- Left: CT. Right: PSMA PET, same axial level, 18F-PSMA tracer
- slice position z = -1475 mm
- PET matrix 200×200, 4.1 mm in-plane voxel size
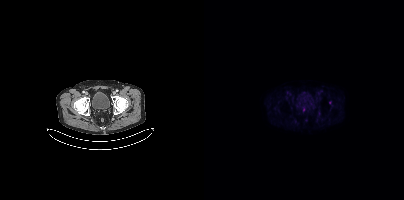
Findings: Coordinates are pixels of the whole 404×200 image, on the PET (right) panel. (showing 1 of 2 foci) Small PSMA-avid focus (2 to 4 PET voxels across) near (center x, center y): (303, 109).